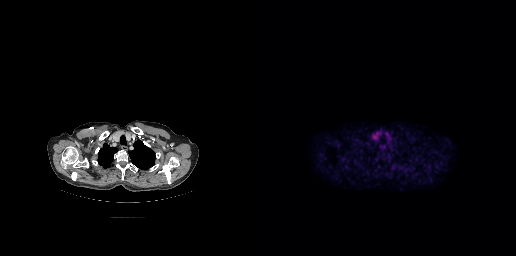
No PSMA-avid tumor lesions on this slice. Paired axial CT (left) and PSMA PET (right), 18F-PSMA tracer. PET matrix 256×256, 2.7 mm in-plane voxel size.